Any black rectangle over the head is a privacy mask, not anatomy. Paired axial CT (left) and PSMA PET (right), 68Ga tracer. Acquired on Siemens Biograph 64-4R TruePoint. Slice position z = -638 mm. PET matrix 168×168, 4.1 mm in-plane voxel size.
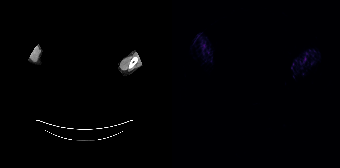
No tumor lesions annotated on this slice.